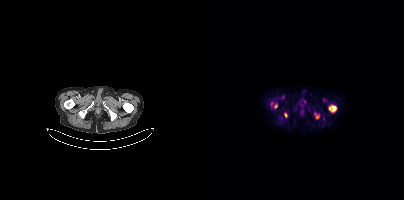
{"image_size":[404,200],"boxes_on":"pet_panel","coord_format":"x0,y0,x1,y1","partial":true,"lesion_bboxes":[[329,105,336,112],[274,103,277,108],[284,113,287,117]],"small_foci_centers":[[317,117],[271,103]],"modality":"PSMA PET/CT","view":"axial","tracer":"18F"}